Technique: Left: CT. Right: PSMA PET, same axial level, 18F-PSMA tracer. PET matrix 200×200, 4.1 mm in-plane voxel size.
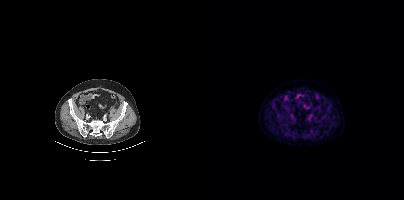
Findings: This slice has no annotated PSMA-avid lesion.